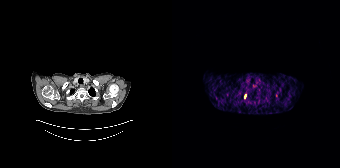
- Paired axial CT (left) and PSMA PET (right), 68Ga tracer
- acquired on Siemens Biograph 64-4R TruePoint
Findings: Coordinates are pixels of the whole 340×168 image, on the PET (right) panel. Small PSMA-avid focus (2 to 4 PET voxels across) near (center x, center y): (245, 96).